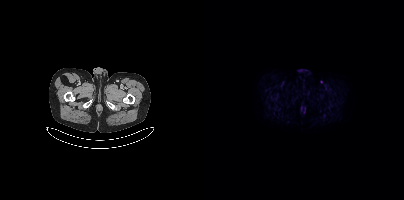
{"modality":"PSMA PET/CT","view":"axial","tracer":"[18F]PSMA-1007","image_size":[404,200],"boxes_on":"pet_panel","coord_format":"x0,y0,x1,y1","psma_avid_lesions":false}